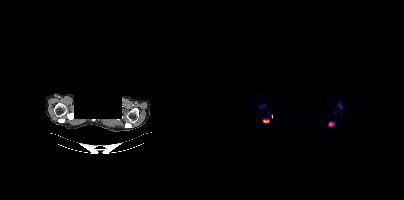
{"modality":"PSMA PET/CT","view":"axial","tracer":"18F-PSMA","image_size":[404,200],"boxes_on":"pet_panel","coord_format":"x0,y0,x1,y1","de-identification":"privacy mask over head","partial":true,"lesion_bboxes":[[262,118,269,123],[329,122,334,126],[338,104,342,108]]}